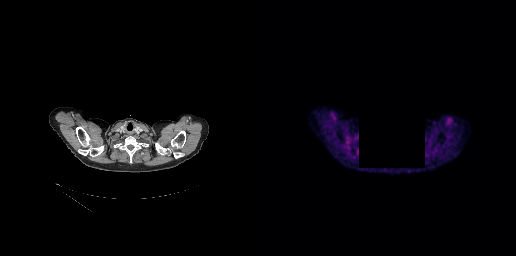
modality: PSMA PET/CT | tracer: 18F-PSMA | view: axial | redaction: region redacted
This slice has no annotated PSMA-avid lesion.